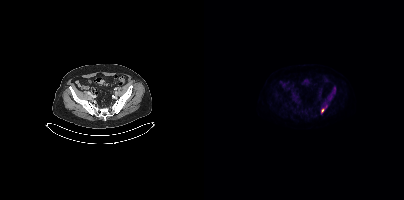
- Paired axial CT (left) and PSMA PET (right), 18F tracer
- acquired on Siemens Biograph mCT Flow 20
Findings: Coordinates are pixels of the whole 404×200 image, on the PET (right) panel. PSMA-avid tumor lesion bounding box (x0,y0,x1,y1): [321,106,326,112].